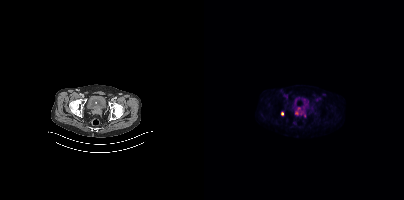
- Paired axial CT (left) and PSMA PET (right), 18F tracer
- slice position z = -947 mm
- PET matrix 200×200, 4.1 mm in-plane voxel size
Findings: Coordinates are pixels of the whole 404×200 image, on the PET (right) panel. Small PSMA-avid foci (2 to 4 PET voxels across) near (center x, center y): (282, 113); (296, 113).